Technique: Left: CT. Right: PSMA PET, same axial level, 18F tracer.
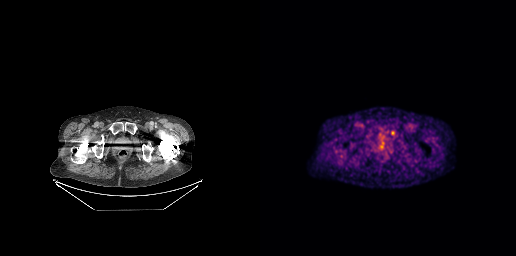
Findings: Coordinates are pixels of the whole 516×256 image, on the PET (right) panel. PSMA-avid tumor lesion bounding box (x0,y0,x1,y1): [391,131,394,135].